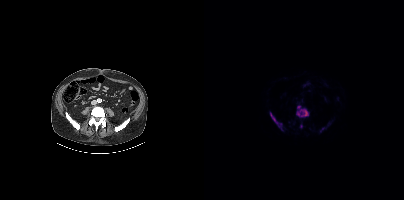
Findings: Coordinates are pixels of the whole 404×200 image, on the PET (right) panel. PSMA-avid tumor lesion bounding boxes (x0, y0)-(x1, y1): (296, 106)-(308, 117); (270, 113)-(282, 130). Small PSMA-avid focus (2 to 4 PET voxels across) near (center x, center y): (301, 126).
- Left: CT. Right: PSMA PET, same axial level, [18F]PSMA-1007 tracer
- slice position z = -1489 mm
- PET matrix 200×200, 4.1 mm in-plane voxel size